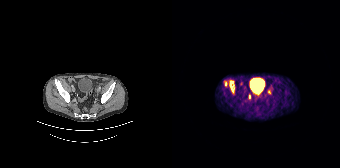
Findings: Coordinates are pixels of the whole 340×168 image, on the PET (right) panel. PSMA-avid tumor lesion bounding box (x0, y0)-(x1, y1): (230, 80)-(234, 92). Small PSMA-avid foci (2 to 4 PET voxels across) near (center x, center y): (225, 83) / (269, 92) / (249, 96) / (258, 94).
- Left: CT. Right: PSMA PET, same axial level, 68Ga tracer
- acquired on Siemens Biograph 64-4R TruePoint
- slice 54 of 195